Two-panel axial: CT | PSMA PET, [18F]PSMA-1007 tracer. Slice position z = -1428 mm. PET matrix 200×200, 4.1 mm in-plane voxel size.
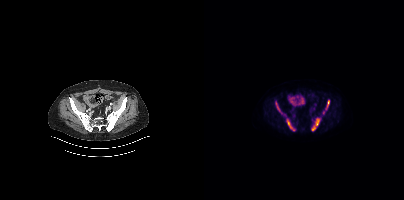
Coordinates are pixels of the whole 404×200 image, on the PET (right) panel. PSMA-avid tumor lesion bounding boxes (x0,y0,x1,y1): [311,118,320,130], [286,119,295,131], [275,102,282,113], [326,100,329,109]. Small PSMA-avid focus (2 to 4 PET voxels across) near (center x, center y): (323, 112).